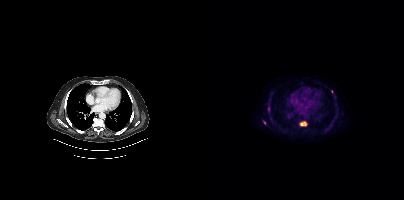
Coordinates are pixels of the whole 404×200 image, on the PET (right) panel. PSMA-avid tumor lesion bounding boxes (partial; 3 more foci not listed):
| # | x0 | y0 | x1 | y1 |
|---|---|---|---|---|
| 1 | 300 | 121 | 306 | 125 |
Small PSMA-avid foci (2 to 4 PET voxels across) near (center x, center y): (268, 108); (335, 116); (264, 122).
Paired axial CT (left) and PSMA PET (right), 18F-PSMA tracer. Slice position z = -994 mm. PET matrix 200×200, 4.1 mm in-plane voxel size.